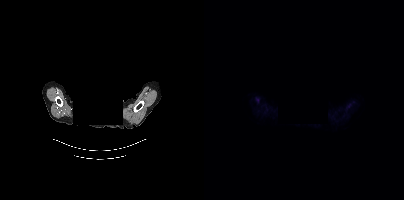
{"modality":"PSMA PET/CT","view":"axial","tracer":"[18F]PSMA-1007","image_size":[404,200],"boxes_on":"pet_panel","coord_format":"x0,y0,x1,y1","de-identification":"head region blacked out before release","psma_avid_lesions":false}